modality: PSMA PET/CT | tracer: [18F]PSMA-1007 | view: axial
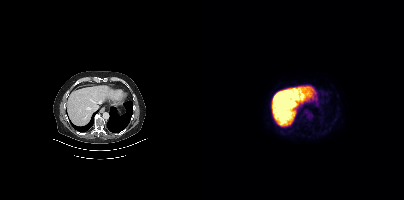
This slice has no annotated PSMA-avid lesion.